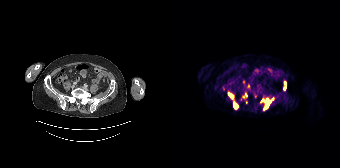
Coordinates are pixels of the whole 340×168 image, on the PET (right) panel. (showing 6 of 7 foci) PSMA-avid tumor lesion bounding boxes (x1, y1, x2, y2): x1=284 y1=82 x2=286 y2=90 | x1=267 y1=98 x2=273 y2=102 | x1=234 y1=104 x2=237 y2=108 | x1=264 y1=104 x2=268 y2=109 | x1=228 y1=93 x2=232 y2=97 | x1=261 y1=99 x2=265 y2=102.